Left: CT. Right: PSMA PET, same axial level, 18F-PSMA tracer. PET matrix 200×200, 4.1 mm in-plane voxel size.
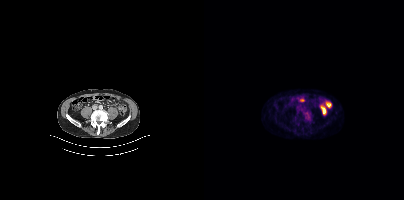
Coordinates are pixels of the whole 404×200 image, on the PET (right) panel. Small PSMA-avid focus (2 to 4 PET voxels across) near (center x, center y): (306, 112).